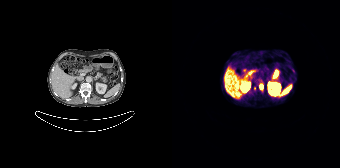
Technique: Paired axial CT (left) and PSMA PET (right), 68Ga tracer. acquired on Siemens Biograph 64-4R TruePoint.
Findings: Coordinates are pixels of the whole 340×168 image, on the PET (right) panel. PSMA-avid tumor lesion bounding box (x0, y0)-(x1, y1): (260, 85)-(262, 89). Small PSMA-avid focus (2 to 4 PET voxels across) near (center x, center y): (254, 88).